- Two-panel axial: CT | PSMA PET, [18F]PSMA-1007 tracer
- acquired on GE Discovery 690
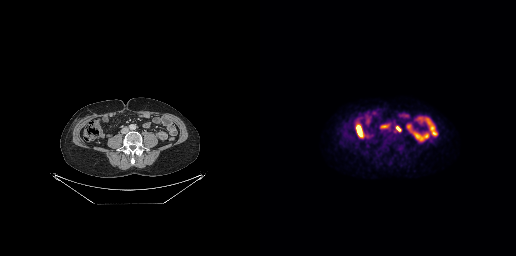
Findings: Coordinates are pixels of the whole 516×256 image, on the PET (right) panel. PSMA-avid tumor lesion bounding boxes (x0,y0,x1,y1): [381,125,387,127] [396,126,400,131].